Technique: Left: CT. Right: PSMA PET, same axial level, 68Ga-PSMA tracer.
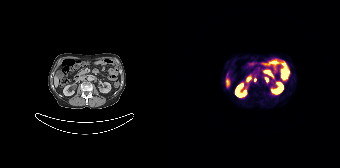
Findings: Coordinates are pixels of the whole 340×168 image, on the PET (right) panel. (showing 1 of 2 foci) PSMA-avid tumor lesion bounding box (x0,y0,x1,y1): [265,77,268,81].